Technique: Left: CT. Right: PSMA PET, same axial level, [18F]PSMA-1007 tracer.
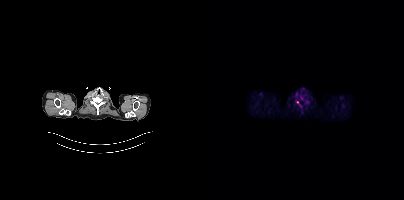
Findings: Only PSMA-avid lesion pieces thinner than 2 PET voxels on this slice (not listed).